modality: PSMA PET/CT | tracer: 18F | view: axial
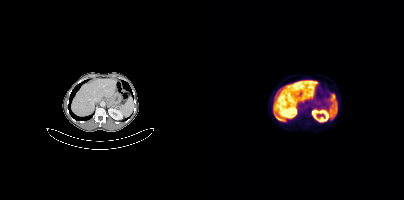
Negative for PSMA-avid disease on this slice.